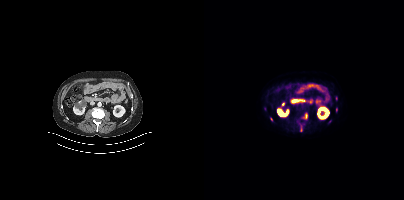
Coordinates are pixels of the whole 404×200 image, on the PET (right) panel. (showing 3 of 5 foci) PSMA-avid tumor lesion bounding boxes (x1, y1, x2, y2): x1=306 y1=114 x2=307 y2=118; x1=301 y1=127 x2=302 y2=131. Small PSMA-avid focus (2 to 4 PET voxels across) near (center x, center y): (271, 119).